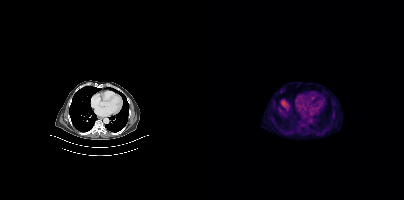
{"modality":"PSMA PET/CT","view":"axial","tracer":"[18F]PSMA-1007","image_size":[404,200],"boxes_on":"pet_panel","coord_format":"x0,y0,x1,y1","psma_avid_lesions":false}